- Two-panel axial: CT | PSMA PET, [68Ga]Ga-PSMA-11 tracer
- acquired on GE Discovery 690
- PET matrix 256×256, 2.7 mm in-plane voxel size
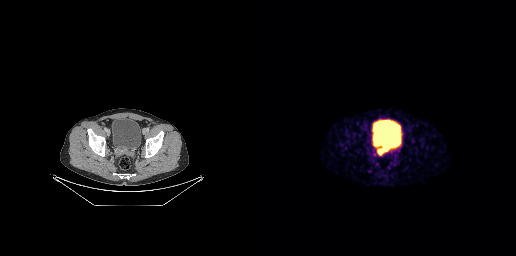
Findings: Coordinates are pixels of the whole 516×256 image, on the PET (right) panel. PSMA-avid tumor lesion bounding boxes (x0,y0,x1,y1): [377,146,388,154]; [376,144,380,145].